Paired axial CT (left) and PSMA PET (right), 18F tracer. PET matrix 200×200, 4.1 mm in-plane voxel size.
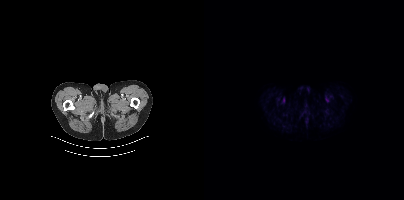
No PSMA-avid tumor lesions on this slice.